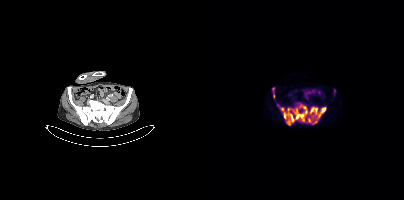
- Left: CT. Right: PSMA PET, same axial level, [18F]PSMA-1007 tracer
Findings: Coordinates are pixels of the whole 404×200 image, on the PET (right) panel. PSMA-avid tumor lesion bounding boxes (x0, y0)-(x1, y1): (277, 104)-(326, 125) | (272, 88)-(275, 98) | (334, 89)-(335, 93).